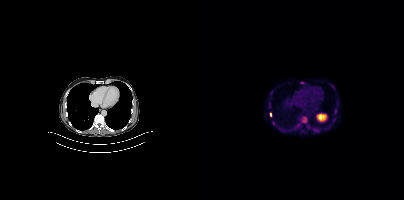
Paired axial CT (left) and PSMA PET (right), [18F]PSMA-1007 tracer.
Coordinates are pixels of the whole 404×200 image, on the PET (right) panel. PSMA-avid tumor lesion bounding boxes:
| # | x0 | y0 | x1 | y1 |
|---|---|---|---|---|
| 1 | 301 | 116 | 307 | 123 |
| 2 | 300 | 82 | 304 | 83 |
| 3 | 335 | 109 | 336 | 113 |
Small PSMA-avid foci (2 to 4 PET voxels across) near (center x, center y): (270, 114); (269, 104); (271, 93).